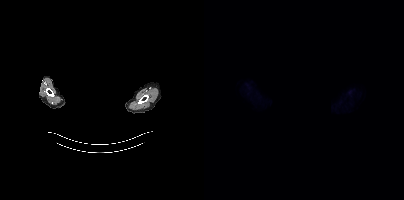
No tumor lesions annotated on this slice. A rectangle over the head was blacked out to remove identifiable facial features. Left: CT. Right: PSMA PET, same axial level, 18F-PSMA tracer. PET matrix 200×200, 4.1 mm in-plane voxel size.